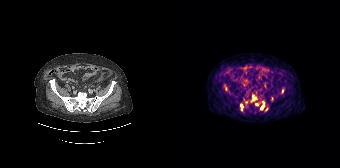
Technique: Left: CT. Right: PSMA PET, same axial level, 68Ga-PSMA tracer. acquired on Siemens Biograph 64-4R TruePoint. PET matrix 168×168, 4.1 mm in-plane voxel size.
Findings: Coordinates are pixels of the whole 340×168 image, on the PET (right) panel. (showing 8 of 9 foci) PSMA-avid tumor lesion bounding boxes (x1, y1, x2, y2): x1=260 y1=101 x2=264 y2=109; x1=251 y1=95 x2=256 y2=101; x1=240 y1=104 x2=243 y2=110. Small PSMA-avid foci (2 to 4 PET voxels across) near (center x, center y): (256, 104); (226, 88); (282, 91); (272, 98); (266, 109).